modality: PSMA PET/CT | tracer: [18F]PSMA-1007 | view: axial
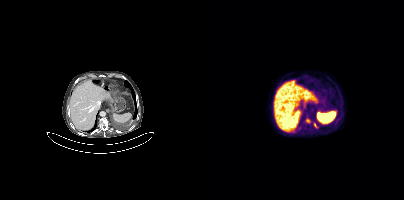
Coordinates are pixels of the whole 404×200 image, on the PET (right) panel. PSMA-avid tumor lesion bounding boxes (x1, y1, x2, y2): x1=306 y1=119 x2=310 y2=122; x1=314 y1=123 x2=317 y2=127.